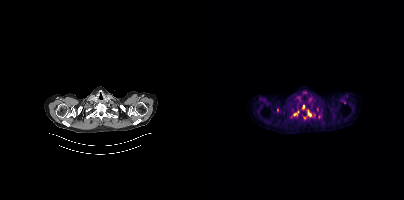
- Left: CT. Right: PSMA PET, same axial level, 18F tracer
- acquired on Siemens Biograph mCT Flow 20
- slice position z = -289 mm
Findings: Coordinates are pixels of the whole 404×200 image, on the PET (right) panel. (showing 5 of 7 foci) PSMA-avid tumor lesion bounding boxes (x0, y0)-(x1, y1): (308, 110)-(311, 116) / (294, 111)-(298, 115). Small PSMA-avid foci (2 to 4 PET voxels across) near (center x, center y): (303, 106) / (277, 110) / (304, 117).